Technique: Two-panel axial: CT | PSMA PET, 18F tracer. slice 222 of 373. PET matrix 200×200, 4.1 mm in-plane voxel size.
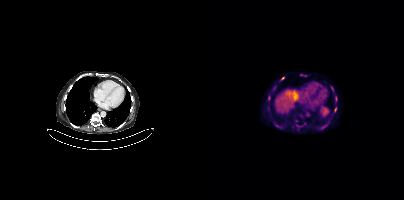
Findings: Coordinates are pixels of the whole 404×200 image, on the PET (right) panel. (showing 6 of 7 foci) PSMA-avid tumor lesion bounding boxes (x1, y1, x2, y2): x1=300 y1=74 x2=306 y2=76 | x1=275 y1=124 x2=279 y2=127 | x1=334 y1=107 x2=336 y2=111. Small PSMA-avid foci (2 to 4 PET voxels across) near (center x, center y): (282, 78) | (335, 98) | (332, 89).